Left: CT. Right: PSMA PET, same axial level, [18F]PSMA-1007 tracer. Acquired on Siemens Biograph mCT Flow 20. Slice position z = -1508 mm. PET matrix 200×200, 4.1 mm in-plane voxel size.
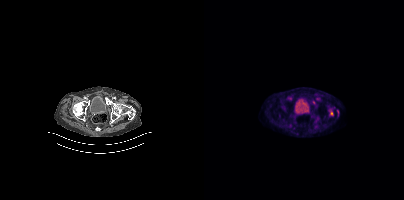
Coordinates are pixels of the whole 404×200 image, on the PET (right) panel. Small PSMA-avid foci (2 to 4 PET voxels across) near (center x, center y): (314, 102) / (317, 98).